Left: CT. Right: PSMA PET, same axial level, 18F-PSMA tracer. Acquired on Siemens Biograph mCT Flow 20. Slice position z = -1399 mm.
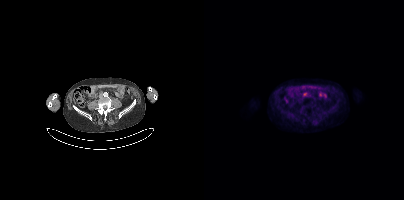
Coordinates are pixels of the whole 404×200 image, on the PET (right) panel. PSMA-avid tumor lesion bounding box (x1, y1, x2, y2): x1=303 y1=92 x2=307 y2=96.